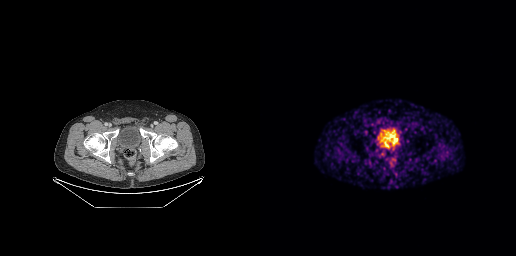
Coordinates are pixels of the whole 516×256 image, on the PET (right) panel. PSMA-avid tumor lesion bounding box (x0, y0)-(x1, y1): (394, 137)-(398, 141).